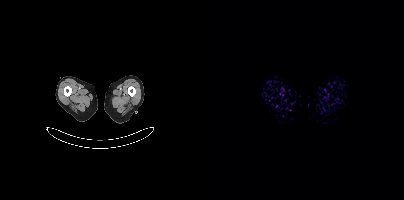
Paired axial CT (left) and PSMA PET (right), [18F]PSMA-1007 tracer. Acquired on Siemens Biograph mCT Flow 20. Slice position z = -1806 mm. PET matrix 200×200, 4.1 mm in-plane voxel size. This slice has no annotated PSMA-avid lesion.